- Paired axial CT (left) and PSMA PET (right), [18F]PSMA-1007 tracer
- slice position z = -1617 mm
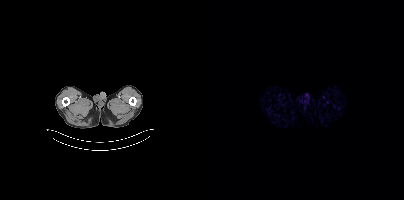
Findings: No PSMA-avid tumor lesions on this slice.